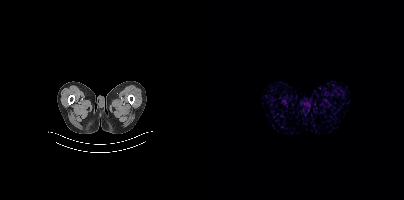
Left: CT. Right: PSMA PET, same axial level, [68Ga]Ga-PSMA-11 tracer. PET matrix 200×200, 4.1 mm in-plane voxel size. No tumor lesions annotated on this slice.